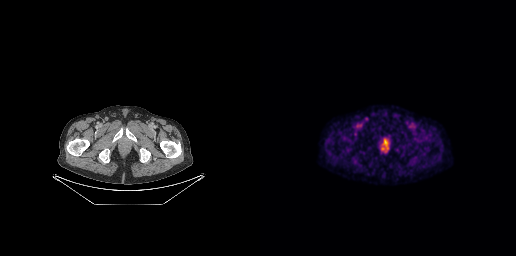
Coordinates are pixels of the whole 516×256 image, on the PET (right) panel. Small PSMA-avid focus (2 to 4 PET voxels across) near (center x, center y): (388, 142).